Two-panel axial: CT | PSMA PET, 18F tracer. Acquired on Siemens Biograph mCT Flow 20. The head region is masked for de-identification.
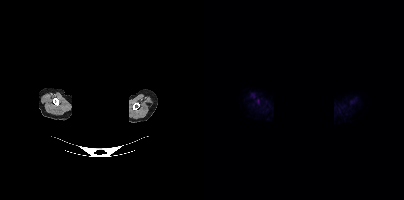
Negative for PSMA-avid disease on this slice.